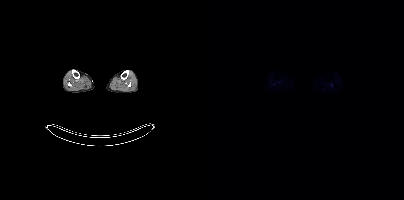
{"modality":"PSMA PET/CT","view":"axial","tracer":"18F","image_size":[404,200],"boxes_on":"pet_panel","coord_format":"x0,y0,x1,y1","psma_avid_lesions":false}